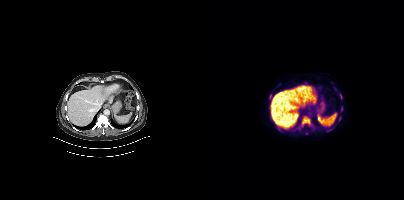
Coordinates are pixels of the whole 404×200 image, on the PET (right) panel. (showing 8 of 9 foci) PSMA-avid tumor lesion bounding boxes (x0,y0,x1,y1): [301,116,310,126], [311,127,315,131], [269,94,271,99], [341,106,342,111], [339,117,341,121], [340,94,341,98]. Small PSMA-avid foci (2 to 4 PET voxels across) near (center x, center y): (328, 130), (300, 129).